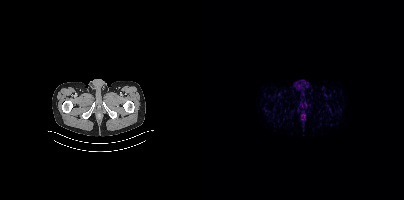
This slice has no annotated PSMA-avid lesion.